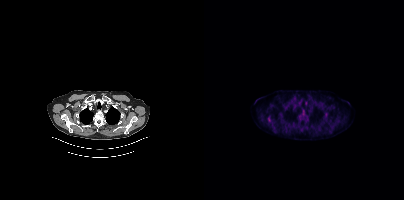
Findings: Coordinates are pixels of the whole 404×200 image, on the PET (right) panel. PSMA-avid tumor lesion bounding box (x0,y0,x1,y1): [268,117,271,122].
Technique: Two-panel axial: CT | PSMA PET, 18F-PSMA tracer. PET matrix 200×200, 4.1 mm in-plane voxel size.